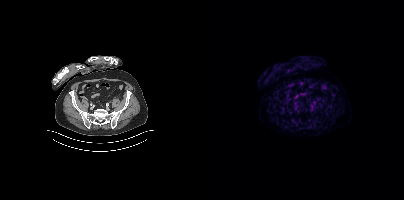
- Paired axial CT (left) and PSMA PET (right), 68Ga tracer
- acquired on Siemens Biograph mCT Flow 20
- slice position z = -1406 mm
- PET matrix 200×200, 4.1 mm in-plane voxel size
Findings: No PSMA-avid tumor lesions on this slice.